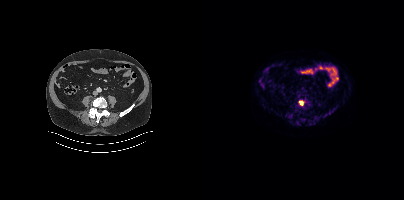
Two-panel axial: CT | PSMA PET, 18F-PSMA tracer. PET matrix 200×200, 4.1 mm in-plane voxel size.
Coordinates are pixels of the whole 404×200 image, on the PET (right) panel. PSMA-avid tumor lesion bounding boxes:
| # | x0 | y0 | x1 | y1 |
|---|---|---|---|---|
| 1 | 299 | 101 | 303 | 105 |